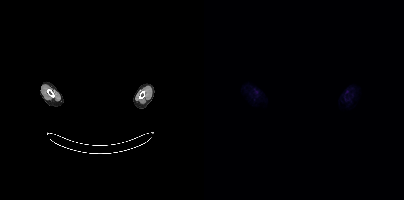
Technique: Two-panel axial: CT | PSMA PET, 18F-PSMA tracer. acquired on Siemens Biograph mCT Flow 20. slice 407 of 425.
Note: A rectangular block over the head has been blanked out for de-identification.
Findings: This slice has no annotated PSMA-avid lesion.